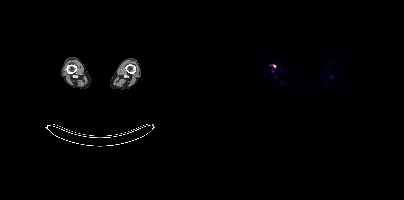
Coordinates are pixels of the whole 404×200 image, on the PET (right) panel. Small PSMA-avid focus (2 to 4 PET voxels across) near (center x, center y): (274, 66). Left: CT. Right: PSMA PET, same axial level, 18F-PSMA tracer.